modality: PSMA PET/CT | tracer: 18F | view: axial
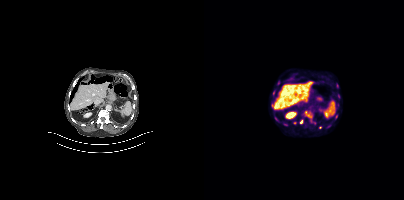
Coordinates are pixels of the whole 404×200 image, on the PET (right) panel. (showing 12 of 14 foci) PSMA-avid tumor lesion bounding boxes (x1, y1, x2, y2): x1=304 y1=111 x2=312 y2=122; x1=275 y1=118 x2=287 y2=126; x1=336 y1=93 x2=340 y2=98; x1=325 y1=124 x2=330 y2=128; x1=300 y1=119 x2=303 y2=124; x1=271 y1=97 x2=273 y2=103; x1=273 y1=91 x2=274 y2=95. Small PSMA-avid foci (2 to 4 PET voxels across) near (center x, center y): (337, 85); (336, 116); (278, 83); (294, 122); (320, 127).